modality: PSMA PET/CT | tracer: [18F]PSMA-1007 | view: axial
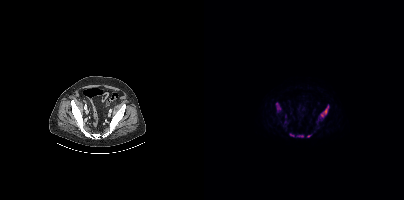
Coordinates are pixels of the whole 404×200 image, on the PET (right) panel. (showing 6 of 7 foci) PSMA-avid tumor lesion bounding boxes (x1, y1, x2, y2): x1=320 y1=104 x2=329 y2=118; x1=276 y1=102 x2=281 y2=111; x1=296 y1=135 x2=303 y2=137; x1=289 y1=133 x2=294 y2=136; x1=307 y1=134 x2=311 y2=137. Small PSMA-avid focus (2 to 4 PET voxels across) near (center x, center y): (285, 116).